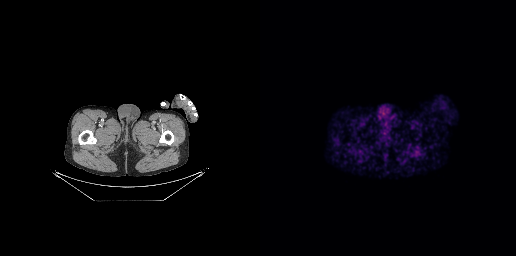
Findings: No tumor lesions annotated on this slice.
- Paired axial CT (left) and PSMA PET (right), 68Ga-PSMA tracer